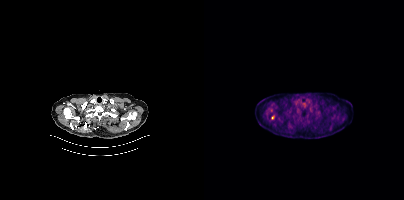
Left: CT. Right: PSMA PET, same axial level, 18F-PSMA tracer. Acquired on Siemens Biograph mCT Flow 20. PET matrix 200×200, 4.1 mm in-plane voxel size. Coordinates are pixels of the whole 404×200 image, on the PET (right) panel. Small PSMA-avid focus (2 to 4 PET voxels across) near (center x, center y): (272, 117).